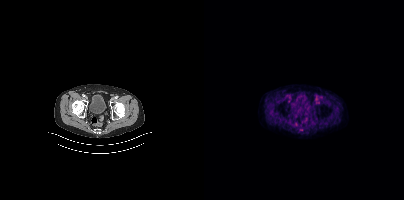
Technique: Left: CT. Right: PSMA PET, same axial level, 18F-PSMA tracer. slice position z = -835 mm.
Findings: This slice has no annotated PSMA-avid lesion.